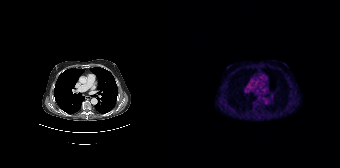
Technique: Two-panel axial: CT | PSMA PET, 68Ga-PSMA tracer. PET matrix 168×168, 4.1 mm in-plane voxel size.
Findings: This slice has no annotated PSMA-avid lesion.